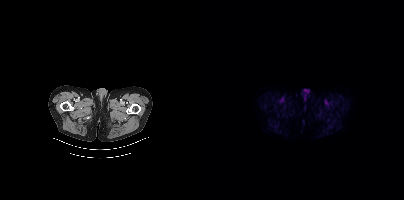
No tumor lesions annotated on this slice.